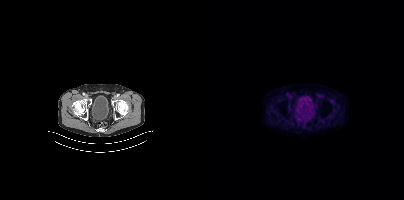
Technique: Two-panel axial: CT | PSMA PET, [18F]PSMA-1007 tracer. slice 91 of 425.
Findings: This slice has no annotated PSMA-avid lesion.